Two-panel axial: CT | PSMA PET, 68Ga tracer. Acquired on GE Discovery 690. Slice position z = -513 mm. PET matrix 256×256, 2.7 mm in-plane voxel size.
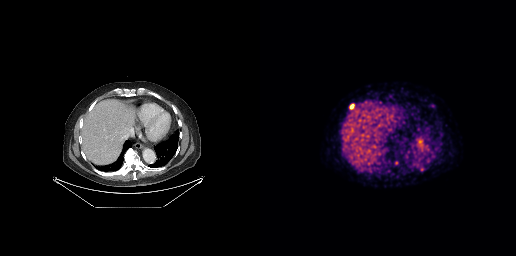
Coordinates are pixels of the whole 516×256 image, on the PET (right) panel. PSMA-avid tumor lesion bounding boxes:
| # | x0 | y0 | x1 | y1 |
|---|---|---|---|---|
| 1 | 350 | 104 | 354 | 109 |
Small PSMA-avid focus (2 to 4 PET voxels across) near (center x, center y): (422, 169).